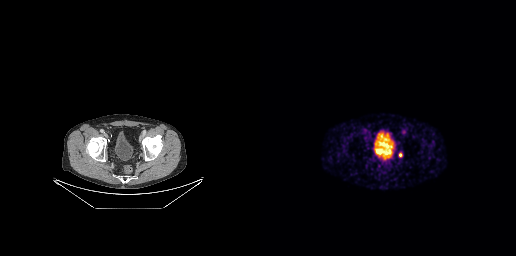
Technique: Left: CT. Right: PSMA PET, same axial level, 68Ga tracer.
Findings: Coordinates are pixels of the whole 516×256 image, on the PET (right) panel. Small PSMA-avid focus (2 to 4 PET voxels across) near (center x, center y): (400, 154).